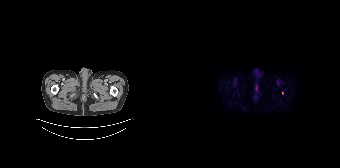
Technique: Paired axial CT (left) and PSMA PET (right), 18F-PSMA tracer. acquired on Siemens Biograph 64-4R TruePoint. slice 17 of 165. PET matrix 168×168, 4.1 mm in-plane voxel size.
Findings: Only PSMA-avid lesion pieces thinner than 2 PET voxels on this slice (not listed).